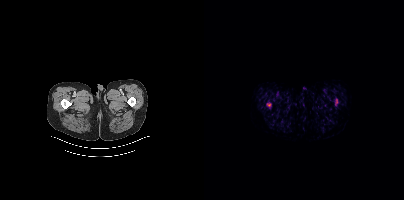
{"modality":"PSMA PET/CT","view":"axial","tracer":"18F-PSMA","image_size":[404,200],"boxes_on":"pet_panel","coord_format":"x0,y0,x1,y1","lesion_bboxes":[[266,102,271,106]],"small_foci_centers":[[336,100]]}